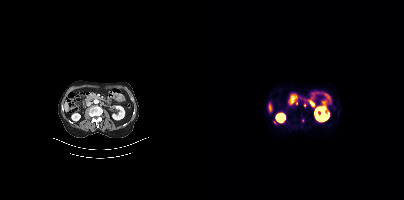
Findings: Coordinates are pixels of the whole 404×200 image, on the PET (right) panel. (showing 1 of 3 foci) Small PSMA-avid focus (2 to 4 PET voxels across) near (center x, center y): (274, 122).
- Paired axial CT (left) and PSMA PET (right), 68Ga tracer
- slice 164 of 409